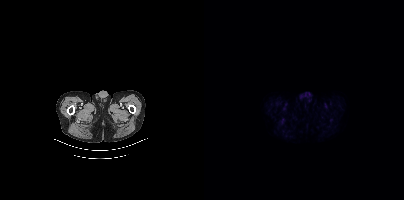
Findings: Negative for PSMA-avid disease on this slice.
Technique: Paired axial CT (left) and PSMA PET (right), 18F tracer.